Paired axial CT (left) and PSMA PET (right), [18F]PSMA-1007 tracer. Acquired on Siemens Biograph mCT Flow 20.
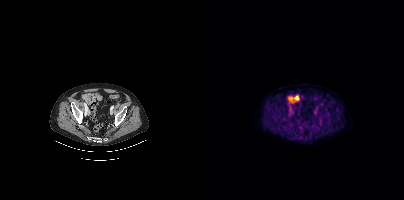
No PSMA-avid tumor lesions on this slice.